Two-panel axial: CT | PSMA PET, [18F]PSMA-1007 tracer. Acquired on GE Discovery 690.
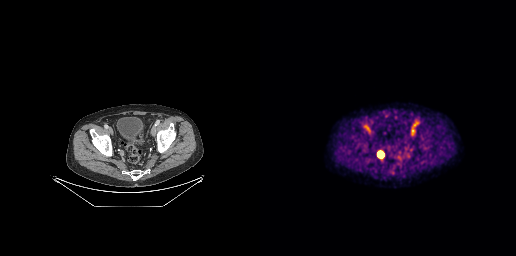
Coordinates are pixels of the whole 516×256 image, on the PET (right) panel. PSMA-avid tumor lesion bounding box (x1, y1, x2, y2): x1=377 y1=151 x2=384 y2=158. Small PSMA-avid focus (2 to 4 PET voxels across) near (center x, center y): (392, 172).